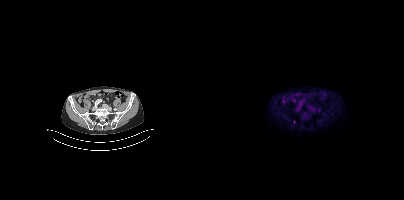
Findings: Only PSMA-avid lesion pieces thinner than 2 PET voxels on this slice (not listed).
- Left: CT. Right: PSMA PET, same axial level, 18F tracer
- acquired on Siemens Biograph mCT Flow 20
- slice position z = -849 mm